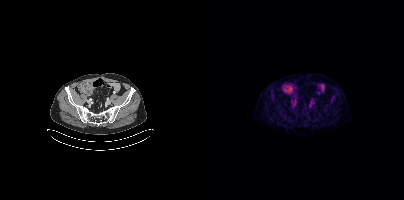
{"modality":"PSMA PET/CT","view":"axial","tracer":"18F-PSMA","image_size":[404,200],"boxes_on":"pet_panel","coord_format":"x0,y0,x1,y1","psma_avid_lesions":false}